Paired axial CT (left) and PSMA PET (right), [68Ga]Ga-PSMA-11 tracer. Acquired on Siemens Biograph mCT Flow 20. PET matrix 200×200, 4.1 mm in-plane voxel size.
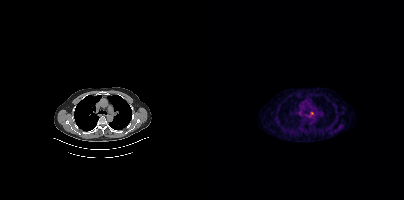
Coordinates are pixels of the whole 404×200 image, on the PET (right) panel. Small PSMA-avid focus (2 to 4 PET voxels across) near (center x, center y): (311, 113).